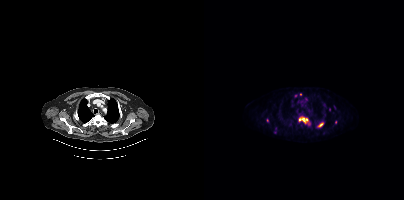
Coordinates are pixels of the whole 404×200 image, on the PET (right) panel. (showing 10 of 11 foci) PSMA-avid tumor lesion bounding boxes (x0, y0)-(x1, y1): (299, 117)-(309, 124) / (317, 123)-(323, 127). Small PSMA-avid foci (2 to 4 PET voxels across) near (center x, center y): (306, 98) / (334, 106) / (267, 120) / (329, 109) / (335, 122) / (300, 94) / (275, 132) / (295, 95).